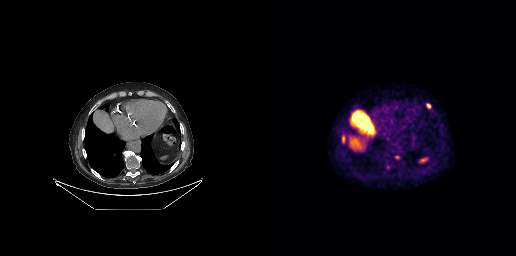
Findings: Coordinates are pixels of the whole 516×256 image, on the PET (right) panel. PSMA-avid tumor lesion bounding box (x0,y0,x1,y1): [426,104,430,108]. Small PSMA-avid foci (2 to 4 PET voxels across) near (center x, center y): (343, 140), (397, 156).
- Left: CT. Right: PSMA PET, same axial level, 18F tracer
- PET matrix 256×256, 2.7 mm in-plane voxel size